Two-panel axial: CT | PSMA PET, 18F tracer. PET matrix 200×200, 4.1 mm in-plane voxel size.
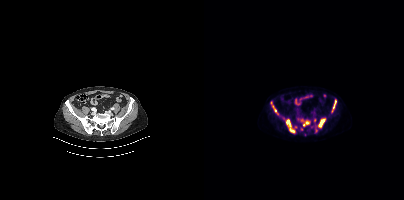
Coordinates are pixels of the whole 404×200 image, on the PET (right) panel. (showing 10 of 12 foci) PSMA-avid tumor lesion bounding boxes (x0,y0,x1,y1): [318,118,325,127] [301,119,309,126] [331,100,336,112] [286,119,289,130] [270,101,276,112] [291,125,294,132] [314,118,316,122]. Small PSMA-avid foci (2 to 4 PET voxels across) near (center x, center y): (301, 128) (296, 126) (316, 130).